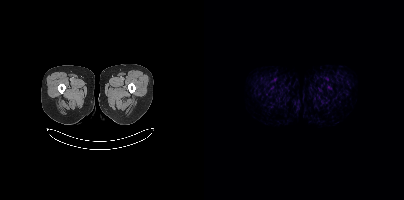
{"image_size":[404,200],"boxes_on":"pet_panel","coord_format":"x0,y0,x1,y1","psma_avid_lesions":false,"modality":"PSMA PET/CT","view":"axial","tracer":"[18F]PSMA-1007"}